Technique: Paired axial CT (left) and PSMA PET (right), 18F tracer. PET matrix 200×200, 4.1 mm in-plane voxel size.
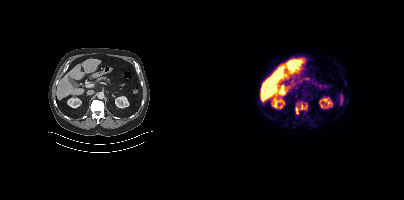
Findings: Coordinates are pixels of the whole 404×200 image, on the PET (right) panel. PSMA-avid tumor lesion bounding box (x1, y1, x2, y2): x1=295 y1=102 x2=307 y2=113.